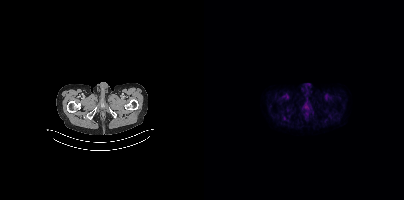
No PSMA-avid tumor lesions on this slice. Two-panel axial: CT | PSMA PET, 18F tracer. Acquired on Siemens Biograph mCT Flow 20.